- Paired axial CT (left) and PSMA PET (right), [18F]PSMA-1007 tracer
- PET matrix 200×200, 4.1 mm in-plane voxel size
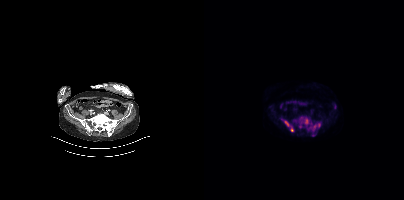
Findings: Coordinates are pixels of the whole 404×200 image, on the PET (right) panel. (showing 5 of 6 foci) PSMA-avid tumor lesion bounding boxes (x1, y1, x2, y2): x1=308 y1=122 x2=320 y2=131; x1=284 y1=120 x2=293 y2=131; x1=304 y1=119 x2=309 y2=123; x1=299 y1=116 x2=303 y2=119. Small PSMA-avid focus (2 to 4 PET voxels across) near (center x, center y): (300, 124).